Left: CT. Right: PSMA PET, same axial level, 18F-PSMA tracer. Slice 179 of 195. De-identified by setting a box covering the face to black before release.
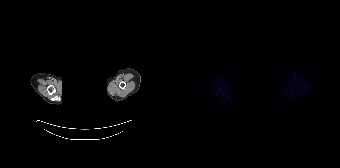
No tumor lesions annotated on this slice.